- face de-identified by blanking a block of the head
- Left: CT. Right: PSMA PET, same axial level, 18F tracer
- slice 396 of 421
- PET matrix 200×200, 4.1 mm in-plane voxel size
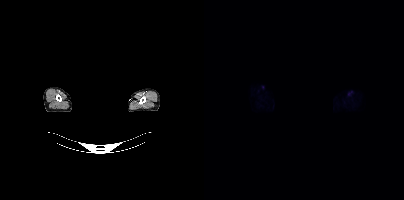
Findings: Negative for PSMA-avid disease on this slice.